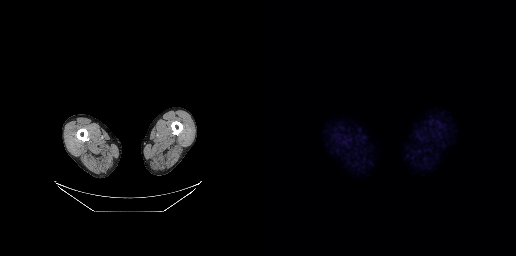
{"image_size":[516,256],"boxes_on":"pet_panel","coord_format":"x0,y0,x1,y1","psma_avid_lesions":false,"modality":"PSMA PET/CT","view":"axial","tracer":"18F-PSMA"}